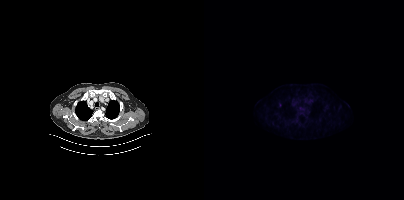
Coordinates are pixels of the whole 404×200 image, on the PET (right) panel. Small PSMA-avid focus (2 to 4 PET voxels across) near (center x, center y): (280, 104). Left: CT. Right: PSMA PET, same axial level, 18F tracer. Acquired on Siemens Biograph mCT Flow 20. Slice position z = -1114 mm. PET matrix 200×200, 4.1 mm in-plane voxel size.